Technique: Two-panel axial: CT | PSMA PET, 68Ga-PSMA tracer. acquired on Siemens Biograph 64-4R TruePoint. PET matrix 168×168, 4.1 mm in-plane voxel size.
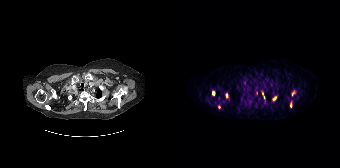
Findings: Coordinates are pixels of the whole 340×168 image, on the PET (right) panel. (showing 7 of 8 foci) PSMA-avid tumor lesion bounding boxes (x0,y0,x1,y1): [212,91,215,95], [272,96,276,100], [225,93,228,97], [290,102,292,107], [292,91,295,95], [262,92,264,98]. Small PSMA-avid focus (2 to 4 PET voxels across) near (center x, center y): (219, 107).